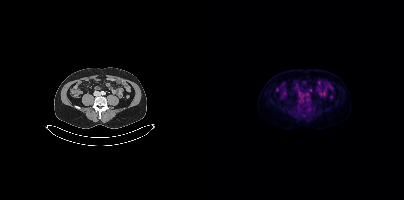
Two-panel axial: CT | PSMA PET, 18F tracer. Slice 153 of 421. Only PSMA-avid lesion pieces thinner than 2 PET voxels on this slice (not listed).